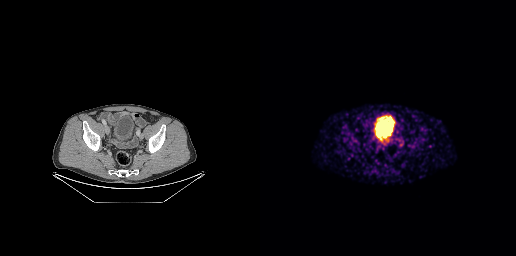
Coordinates are pixels of the whole 516×256 image, on the PET (right) panel. PSMA-avid tumor lesion bounding box (x1, y1, x2, y2): x1=397 y1=139 x2=403 y2=146.